Technique: Two-panel axial: CT | PSMA PET, [18F]PSMA-1007 tracer. acquired on Siemens Biograph mCT Flow 20. slice 135 of 429.
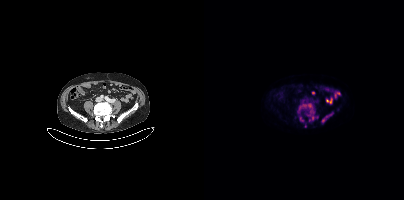
Findings: Coordinates are pixels of the whole 404×200 image, on the PET (right) panel. (showing 5 of 10 foci) PSMA-avid tumor lesion bounding boxes (x1, y1, x2, y2): x1=322 y1=113 x2=332 y2=122 / x1=299 y1=104 x2=306 y2=109 / x1=308 y1=103 x2=312 y2=108. Small PSMA-avid foci (2 to 4 PET voxels across) near (center x, center y): (312, 117) / (310, 111).